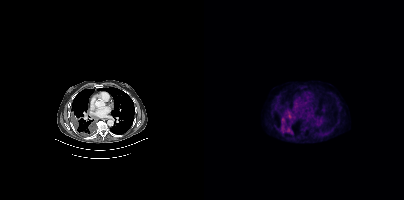
Technique: Left: CT. Right: PSMA PET, same axial level, 18F-PSMA tracer. PET matrix 200×200, 4.1 mm in-plane voxel size.
Findings: Coordinates are pixels of the whole 404×200 image, on the PET (right) panel. PSMA-avid tumor lesion bounding boxes (x0,y0,x1,y1): [285,109,291,115], [281,124,282,128]. Small PSMA-avid focus (2 to 4 PET voxels across) near (center x, center y): (287, 131).